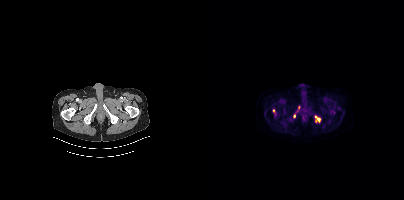
Findings: Coordinates are pixels of the whole 404×200 image, on the PET (right) panel. PSMA-avid tumor lesion bounding boxes (x0, y0)-(x1, y1): (314, 115)-(320, 122); (297, 106)-(300, 111). Small PSMA-avid foci (2 to 4 PET voxels across) near (center x, center y): (273, 110); (294, 116).
- Paired axial CT (left) and PSMA PET (right), 18F tracer
- acquired on Siemens Biograph mCT Flow 20
- slice position z = -1565 mm
- PET matrix 200×200, 4.1 mm in-plane voxel size